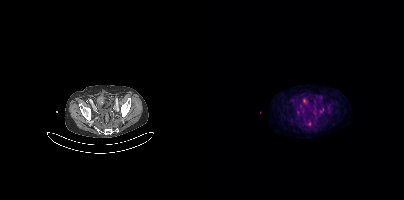
Coordinates are pixels of the whole 404×200 image, on the PET (right) panel. PSMA-avid tumor lesion bounding box (x1, y1, x2, y2): x1=320 y1=108 x2=323 y2=112. Small PSMA-avid focus (2 to 4 PET voxels across) near (center x, center y): (309, 124).